modality: PSMA PET/CT | tracer: [18F]PSMA-1007 | view: axial | PET matrix: 200×200
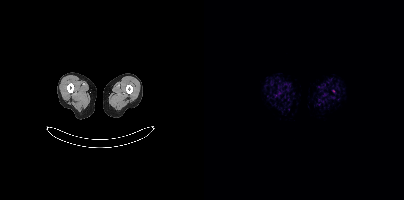
No PSMA-avid tumor lesions on this slice.